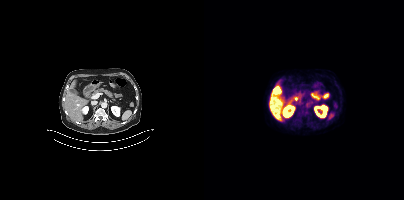
This slice has no annotated PSMA-avid lesion.